Two-panel axial: CT | PSMA PET, 18F tracer.
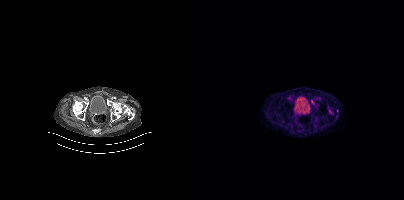
Coordinates are pixels of the whole 404×200 image, on the PET (right) panel. PSMA-avid tumor lesion bounding boxes (partial; 2 more foci not listed):
| # | x0 | y0 | x1 | y1 |
|---|---|---|---|---|
| 1 | 311 | 100 | 314 | 104 |
| 2 | 334 | 115 | 336 | 120 |
Small PSMA-avid focus (2 to 4 PET voxels across) near (center x, center y): (332, 115).